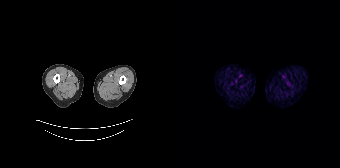
Technique: Paired axial CT (left) and PSMA PET (right), [68Ga]Ga-PSMA-11 tracer. PET matrix 168×168, 4.1 mm in-plane voxel size.
Findings: This slice has no annotated PSMA-avid lesion.